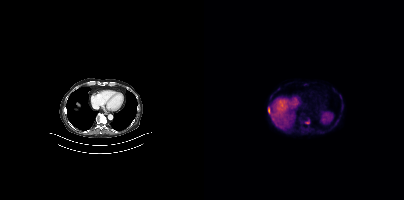
Coordinates are pixels of the whole 404×200 image, on the PET (right) panel. (showing 2 of 3 foci) PSMA-avid tumor lesion bounding boxes (x0,y0,x1,y1): [300,117,309,123] [268,107,269,112].